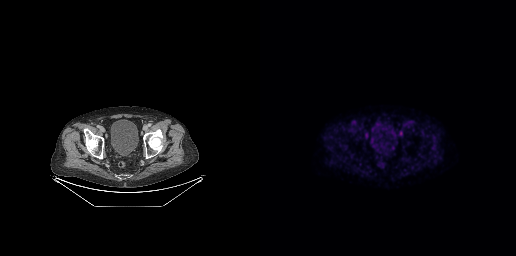
This slice has no annotated PSMA-avid lesion.